Two-panel axial: CT | PSMA PET, [18F]PSMA-1007 tracer. PET matrix 200×200, 4.1 mm in-plane voxel size.
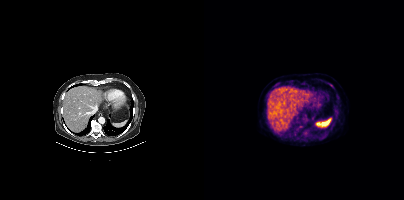
Coordinates are pixels of the whole 404×200 image, on the PET (right) panel. Small PSMA-avid focus (2 to 4 PET voxels across) near (center x, center y): (331, 85).